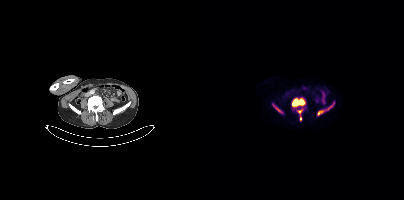
Paired axial CT (left) and PSMA PET (right), [18F]PSMA-1007 tracer. Coordinates are pixels of the whole 404×200 image, on the PET (right) panel. PSMA-avid tumor lesion bounding boxes (x0, y0)-(x1, y1): (292, 98)-(305, 120) | (317, 102)-(334, 115) | (273, 104)-(281, 112).